Technique: Two-panel axial: CT | PSMA PET, [18F]PSMA-1007 tracer. PET matrix 200×200, 4.1 mm in-plane voxel size.
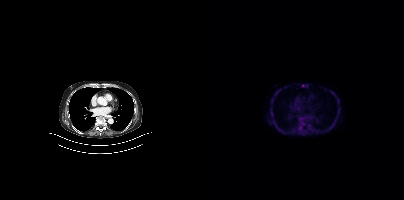
Findings: Coordinates are pixels of the whole 404×200 image, on the PET (right) panel. (showing 1 of 2 foci) Small PSMA-avid focus (2 to 4 PET voxels across) near (center x, center y): (302, 123).